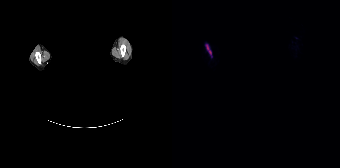
The head region is masked for de-identification.
Coordinates are pixels of the whole 340×168 image, on the PET (right) panel. PSMA-avid tumor lesion bounding box (x0, y0)-(x1, y1): (206, 44)-(211, 54).